Two-panel axial: CT | PSMA PET, 18F tracer. Slice 125 of 395.
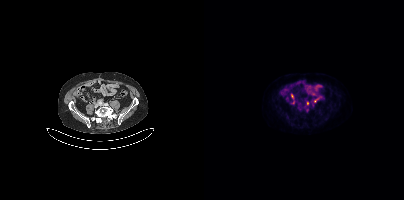
Coordinates are pixels of the whole 404×200 image, on the PET (right) panel. (showing 2 of 4 foci) Small PSMA-avid foci (2 to 4 PET voxels across) near (center x, center y): (315, 101), (307, 103).